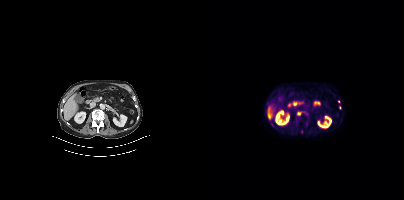
modality: PSMA PET/CT | tracer: [18F]PSMA-1007 | view: axial | PET matrix: 200×200
Coordinates are pixels of the whole 404×200 image, on the PET (right) panel. (showing 2 of 3 foci) Small PSMA-avid foci (2 to 4 PET voxels across) near (center x, center y): (298, 113); (338, 101).